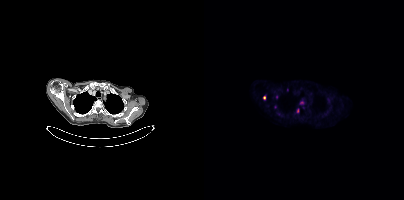
Paired axial CT (left) and PSMA PET (right), 18F tracer. Acquired on Siemens Biograph mCT Flow 20. Slice position z = -964 mm. Coordinates are pixels of the whole 404×200 image, on the PET (right) panel. PSMA-avid tumor lesion bounding box (x1, y1, x2, y2): x1=263 y1=95 x2=265 y2=99. Small PSMA-avid foci (2 to 4 PET voxels across) near (center x, center y): (277, 96); (301, 102); (275, 106); (297, 110); (287, 89).